Paired axial CT (left) and PSMA PET (right), 68Ga tracer. Slice 72 of 263. PET matrix 256×256, 2.7 mm in-plane voxel size.
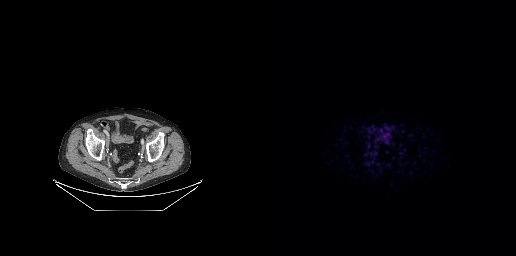
This slice has no annotated PSMA-avid lesion.